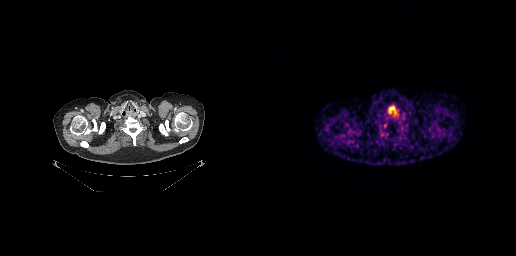
No PSMA-avid tumor lesions on this slice. Paired axial CT (left) and PSMA PET (right), 68Ga tracer. PET matrix 256×256, 2.7 mm in-plane voxel size.